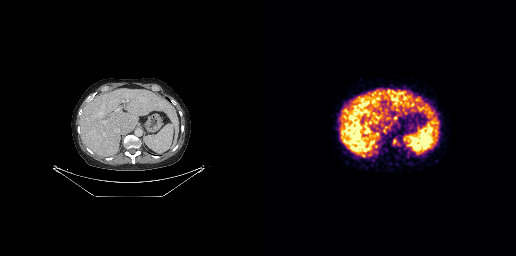
Coordinates are pixels of the whole 516×256 image, on the PET (right) panel. Small PSMA-avid focus (2 to 4 PET voxels across) near (center x, center y): (394, 141).